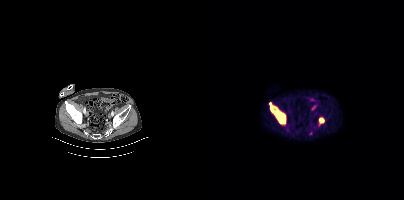
{"modality":"PSMA PET/CT","view":"axial","tracer":"18F","image_size":[404,200],"boxes_on":"pet_panel","coord_format":"x0,y0,x1,y1","lesion_bboxes":[[269,102,286,125],[318,117,324,126]]}